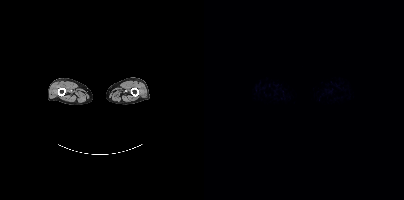
Negative for PSMA-avid disease on this slice.